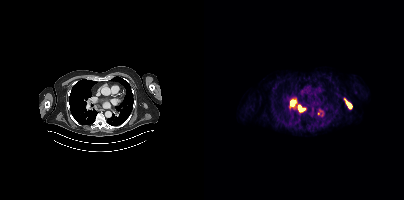
Coordinates are pixels of the whole 404×200 image, on the PET (right) panel. PSMA-avid tumor lesion bounding boxes:
| # | x0 | y0 | x1 | y1 |
|---|---|---|---|---|
| 1 | 346 | 101 | 351 | 107 |
| 2 | 299 | 106 | 304 | 111 |
| 3 | 291 | 100 | 294 | 105 |
Paired axial CT (left) and PSMA PET (right), [68Ga]Ga-PSMA-11 tracer. Acquired on Siemens Biograph mCT Flow 20. Slice position z = -1036 mm. PET matrix 200×200, 4.1 mm in-plane voxel size.